modality: PSMA PET/CT | tracer: 18F-PSMA | view: axial | PET matrix: 256×256
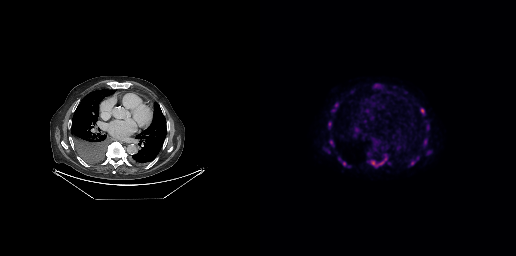
Coordinates are pixels of the whole 516×256 image, on the PET (right) panel. (showing 5 of 9 foci) PSMA-avid tumor lesion bounding box (x1, y1, x2, y2): x1=330 y1=140 x2=332 y2=144. Small PSMA-avid foci (2 to 4 PET voxels across) near (center x, center y): (422, 110) | (373, 162) | (412, 163) | (382, 162).